Head region blanked for anonymization (face removed). Paired axial CT (left) and PSMA PET (right), 18F tracer. Acquired on Siemens Biograph mCT Flow 20. Slice position z = -831 mm.
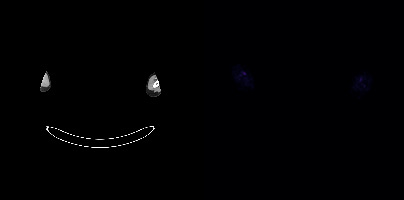
No tumor lesions annotated on this slice.